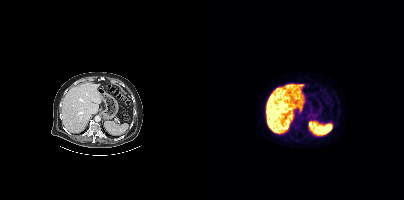
No PSMA-avid tumor lesions on this slice.